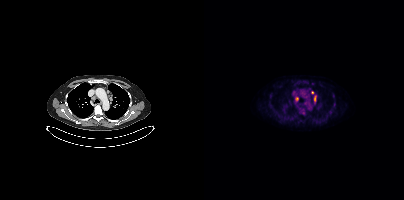
Coordinates are pixels of the whole 404×200 image, on the PET (right) panel. (showing 7 of 9 foci) PSMA-avid tumor lesion bounding boxes (x0, y0)-(x1, y1): (295, 97)-(298, 101); (301, 109)-(304, 113); (314, 96)-(316, 101). Small PSMA-avid foci (2 to 4 PET voxels across) near (center x, center y): (306, 102); (309, 89); (312, 92); (334, 104).
modality: PSMA PET/CT | tracer: 18F-PSMA | view: axial | PET matrix: 200×200